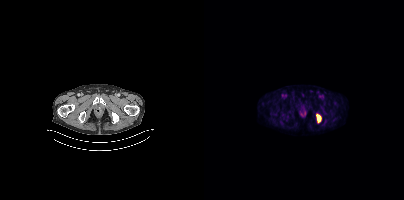
Coordinates are pixels of the whole 404×200 image, on the PET (right) panel. PSMA-avid tumor lesion bounding box (x0, y0)-(x1, y1): (316, 114)-(321, 122). Two-panel axial: CT | PSMA PET, [18F]PSMA-1007 tracer. Acquired on Siemens Biograph mCT Flow 20.